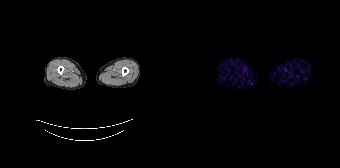
{"modality":"PSMA PET/CT","view":"axial","tracer":"68Ga","image_size":[340,168],"boxes_on":"pet_panel","coord_format":"x0,y0,x1,y1","psma_avid_lesions":false}